Two-panel axial: CT | PSMA PET, [68Ga]Ga-PSMA-11 tracer. Slice 75 of 165.
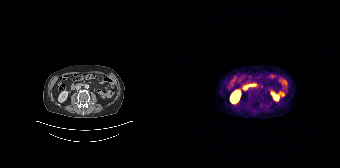
Negative for PSMA-avid disease on this slice.